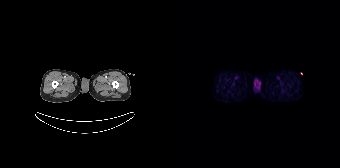
Negative for PSMA-avid disease on this slice.